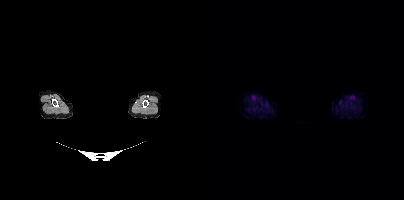
{"modality":"PSMA PET/CT","view":"axial","tracer":"18F","image_size":[404,200],"boxes_on":"pet_panel","coord_format":"x0,y0,x1,y1","psma_avid_lesions":false,"de-identification":"head region blacked out before release"}